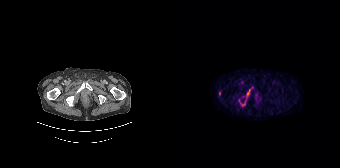
{"modality":"PSMA PET/CT","view":"axial","tracer":"[68Ga]Ga-PSMA-11","image_size":[340,168],"boxes_on":"pet_panel","coord_format":"x0,y0,x1,y1","lesion_bboxes":[[247,89,250,95]],"small_foci_centers":[[242,82],[219,93],[243,104]]}